- Paired axial CT (left) and PSMA PET (right), 18F tracer
- slice position z = -1397 mm
- PET matrix 200×200, 4.1 mm in-plane voxel size
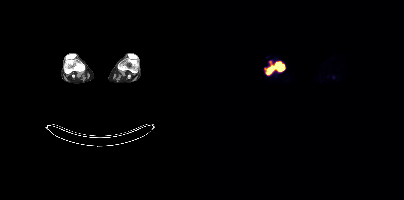
Findings: Coordinates are pixels of the whole 404×200 image, on the PET (right) panel. PSMA-avid tumor lesion bounding box (x0, y0)-(x1, y1): (264, 61)-(284, 74).